modality: PSMA PET/CT | tracer: 68Ga | view: axial | PET matrix: 168×168
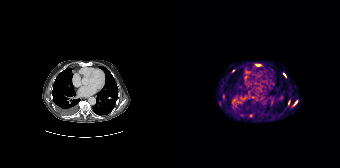
Coordinates are pixels of the whole 340×168 image, on the PET (right) panel. (showing 5 of 6 foci) PSMA-avid tumor lesion bounding boxes (x1, y1, x2, y2): x1=254 y1=63 x2=261 y2=66; x1=283 y1=73 x2=286 y2=77. Small PSMA-avid foci (2 to 4 PET voxels across) near (center x, center y): (295, 102); (223, 95); (233, 71).